Two-panel axial: CT | PSMA PET, 68Ga-PSMA tracer. Acquired on Siemens Biograph 64-4R TruePoint. Slice 76 of 195. PET matrix 168×168, 4.1 mm in-plane voxel size.
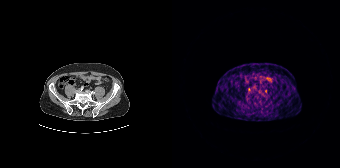
Coordinates are pixels of the whole 340×168 image, on the PET (right) panel. Small PSMA-avid focus (2 to 4 PET voxels across) near (center x, center y): (249, 90).